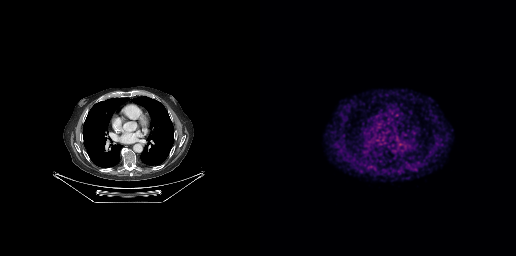
{"modality":"PSMA PET/CT","view":"axial","tracer":"[68Ga]Ga-PSMA-11","image_size":[516,256],"boxes_on":"pet_panel","coord_format":"x0,y0,x1,y1","psma_avid_lesions":false}